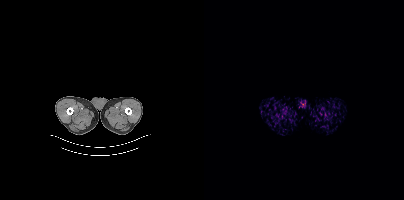
- Two-panel axial: CT | PSMA PET, [18F]PSMA-1007 tracer
- acquired on Siemens Biograph mCT Flow 20
Findings: No tumor lesions annotated on this slice.